Paired axial CT (left) and PSMA PET (right), 18F-PSMA tracer. Acquired on Siemens Biograph mCT Flow 20.
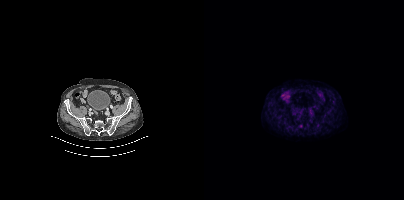
Negative for PSMA-avid disease on this slice.